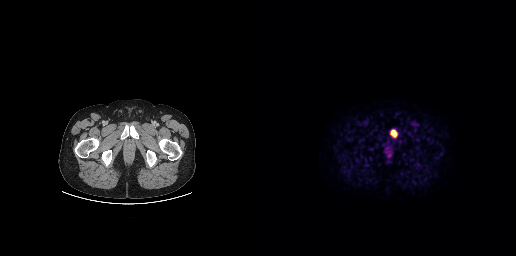
Technique: Two-panel axial: CT | PSMA PET, [18F]PSMA-1007 tracer. slice 37 of 263.
Findings: Coordinates are pixels of the whole 516×256 image, on the PET (right) panel. PSMA-avid tumor lesion bounding box (x0,y0,x1,y1): [390,129,397,137].